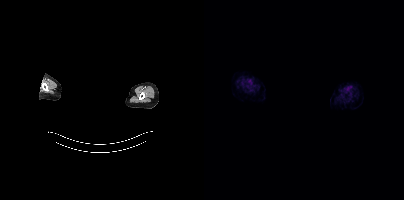
Findings: No tumor lesions annotated on this slice.
Technique: Left: CT. Right: PSMA PET, same axial level, [18F]PSMA-1007 tracer. acquired on Siemens Biograph mCT Flow 20.
Note: Face de-identified by blanking a block of the head.